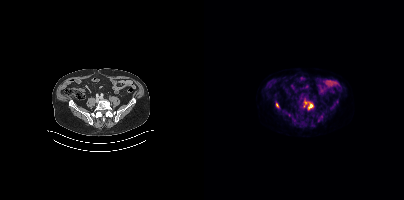
Coordinates are pixels of the whole 404×200 image, on the PET (right) panel. PSMA-avid tumor lesion bounding boxes (partial; 1 more focus not listed):
| # | x0 | y0 | x1 | y1 |
|---|---|---|---|---|
| 1 | 303 | 99 | 313 | 109 |
| 2 | 276 | 103 | 278 | 107 |
Small PSMA-avid foci (2 to 4 PET voxels across) near (center x, center y): (321, 116); (318, 120).
Left: CT. Right: PSMA PET, same axial level, 18F-PSMA tracer. Slice position z = -1326 mm.